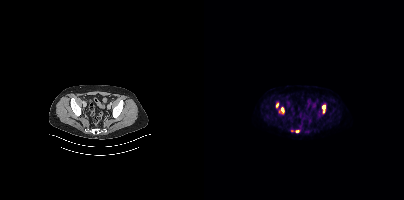
{"modality":"PSMA PET/CT","view":"axial","tracer":"18F-PSMA","image_size":[404,200],"boxes_on":"pet_panel","coord_format":"x0,y0,x1,y1","partial":true,"lesion_bboxes":[[322,105,325,112],[281,107,284,113],[276,103,278,107],[295,130,299,132]]}